- the head region is masked for de-identification
- Left: CT. Right: PSMA PET, same axial level, [18F]PSMA-1007 tracer
- acquired on Siemens Biograph mCT Flow 20
- PET matrix 200×200, 4.1 mm in-plane voxel size
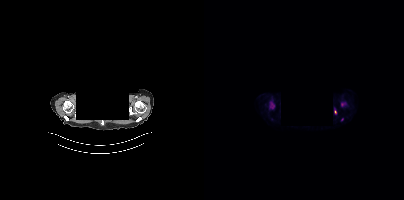
Findings: Coordinates are pixels of the whole 404×200 image, on the PET (right) panel. (showing 2 of 3 foci) Small PSMA-avid foci (2 to 4 PET voxels across) near (center x, center y): (342, 119); (335, 112).